modality: PSMA PET/CT | tracer: 18F-PSMA | view: axial | PET matrix: 200×200
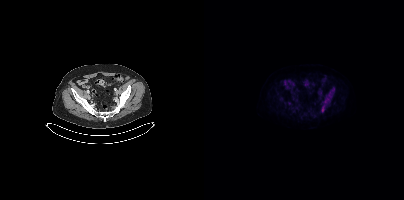
Only PSMA-avid lesion pieces thinner than 2 PET voxels on this slice (not listed).